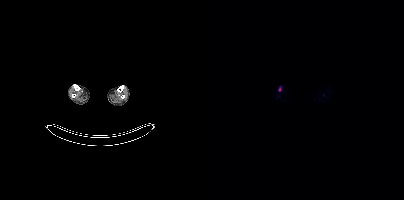
Two-panel axial: CT | PSMA PET, [18F]PSMA-1007 tracer. Coordinates are pixels of the whole 404×200 image, on the PET (right) panel. Small PSMA-avid focus (2 to 4 PET voxels across) near (center x, center y): (279, 88).